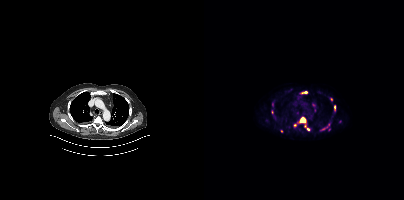
Technique: Paired axial CT (left) and PSMA PET (right), 18F tracer. slice 335 of 444. PET matrix 200×200, 4.1 mm in-plane voxel size.
Findings: Coordinates are pixels of the whole 404×200 image, on the PET (right) panel. (showing 7 of 11 foci) PSMA-avid tumor lesion bounding boxes (x0, y0)-(x1, y1): (298, 117)-(309, 130) | (334, 105)-(336, 110) | (301, 91)-(307, 93) | (329, 97)-(332, 101). Small PSMA-avid foci (2 to 4 PET voxels across) near (center x, center y): (295, 125) | (323, 128) | (281, 130).